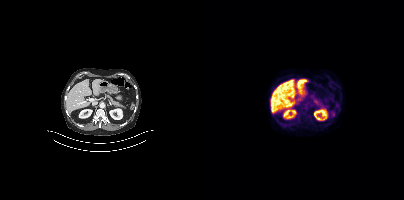
Negative for PSMA-avid disease on this slice.